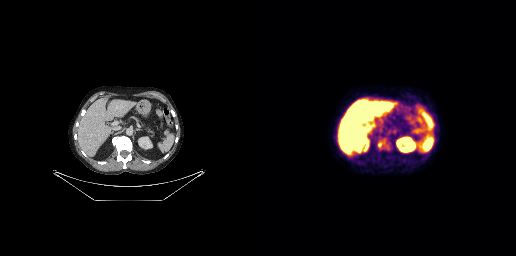
{"image_size":[516,256],"boxes_on":"pet_panel","coord_format":"x0,y0,x1,y1","lesion_bboxes":[],"small_foci_centers":[[379,144]],"modality":"PSMA PET/CT","view":"axial","tracer":"18F"}